- Two-panel axial: CT | PSMA PET, 18F-PSMA tracer
- slice position z = -590 mm
- PET matrix 200×200, 4.1 mm in-plane voxel size
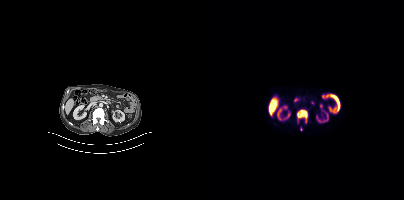
Findings: Coordinates are pixels of the whole 404×200 image, on the PET (right) panel. (showing 1 of 2 foci) PSMA-avid tumor lesion bounding box (x0, y0)-(x1, y1): (297, 110)-(307, 122).